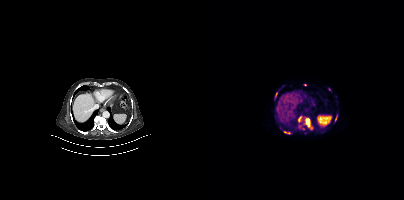
{"modality":"PSMA PET/CT","view":"axial","tracer":"68Ga-PSMA","image_size":[404,200],"boxes_on":"pet_panel","coord_format":"x0,y0,x1,y1","lesion_bboxes":[[304,118,311,128],[298,125,304,129],[298,116,301,122],[284,131,289,133],[275,92,277,98],[335,114,338,120]],"small_foci_centers":[[305,84],[329,89]]}